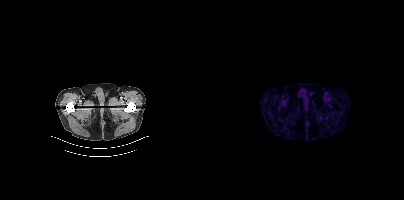
Negative for PSMA-avid disease on this slice. Paired axial CT (left) and PSMA PET (right), 68Ga tracer.